Left: CT. Right: PSMA PET, same axial level, [18F]PSMA-1007 tracer. PET matrix 200×200, 4.1 mm in-plane voxel size. Head region blanked for anonymization (face removed).
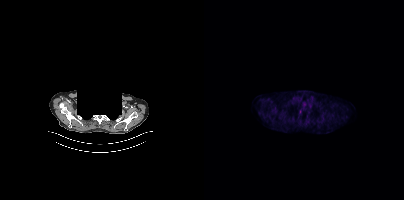
Coordinates are pixels of the whole 404×200 image, on the PET (right) panel. Small PSMA-avid focus (2 to 4 PET voxels across) near (center x, center y): (300, 111).